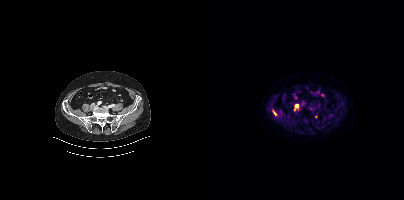
Coordinates are pixels of the whole 404×200 image, on the PET (right) panel. Small PSMA-avid foci (2 to 4 PET voxels across) near (center x, center y): (296, 105) | (316, 116) | (274, 113).
modality: PSMA PET/CT | tracer: 18F-PSMA | view: axial